Two-panel axial: CT | PSMA PET, 18F tracer. Slice position z = -238 mm. PET matrix 200×200, 4.1 mm in-plane voxel size.
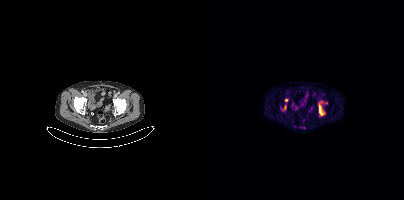
Coordinates are pixels of the whole 404×200 image, on the PET (right) panel. (showing 4 of 5 foci) PSMA-avid tumor lesion bounding boxes (x0,y0,x1,y1): [318,101,325,115], [281,105,286,111]. Small PSMA-avid foci (2 to 4 PET voxels across) near (center x, center y): (325, 102), (286, 100).